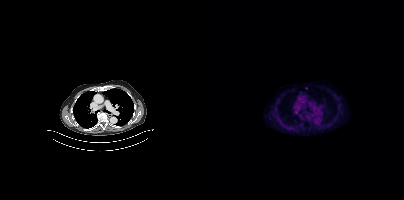
Only PSMA-avid lesion pieces thinner than 2 PET voxels on this slice (not listed).